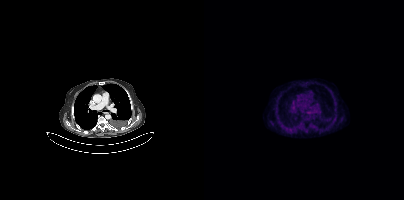
This slice has no annotated PSMA-avid lesion.